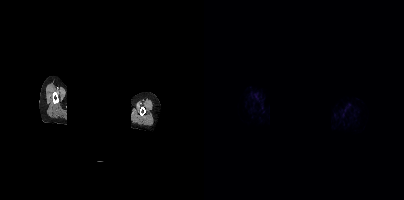
Findings: No tumor lesions annotated on this slice.
Technique: Two-panel axial: CT | PSMA PET, 68Ga tracer. slice 390 of 444. PET matrix 200×200, 4.1 mm in-plane voxel size.
Note: A rectangle over the head was blacked out to remove identifiable facial features.